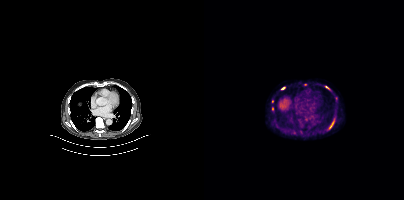
Coordinates are pixels of the whole 404×200 image, on the PET (right) panel. (showing 5 of 6 foci) PSMA-avid tumor lesion bounding boxes (x1, y1, x2, y2): x1=329 y1=122 x2=333 y2=128; x1=325 y1=86 x2=329 y2=89. Small PSMA-avid foci (2 to 4 PET voxels across) near (center x, center y): (283, 88); (272, 108); (272, 101).